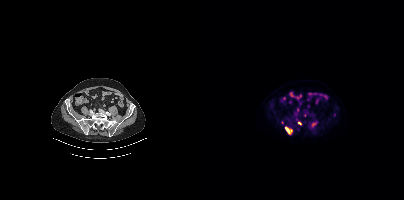
Findings: Coordinates are pixels of the whole 404×200 image, on the PET (right) panel. (showing 3 of 4 foci) PSMA-avid tumor lesion bounding boxes (x0, y0)-(x1, y1): (285, 127)-(292, 133) / (312, 122)-(316, 126). Small PSMA-avid focus (2 to 4 PET voxels across) near (center x, center y): (299, 123).
- Left: CT. Right: PSMA PET, same axial level, 18F tracer